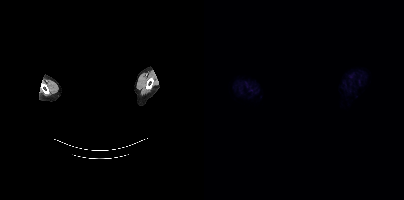
{"modality":"PSMA PET/CT","view":"axial","tracer":"18F-PSMA","image_size":[404,200],"boxes_on":"pet_panel","coord_format":"x0,y0,x1,y1","deidentification":"rectangular block over head set to black","psma_avid_lesions":false}